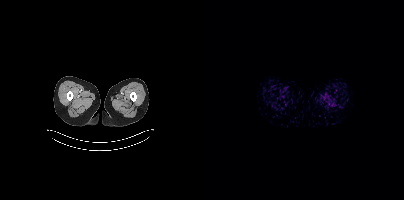
{"modality":"PSMA PET/CT","view":"axial","tracer":"68Ga-PSMA","image_size":[404,200],"boxes_on":"pet_panel","coord_format":"x0,y0,x1,y1","psma_avid_lesions":false}